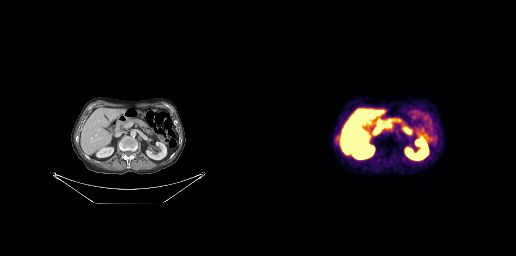
No tumor lesions annotated on this slice.